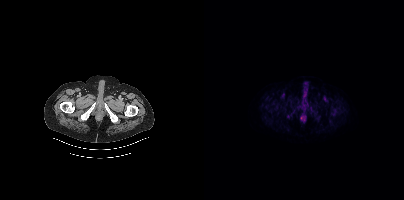
- Paired axial CT (left) and PSMA PET (right), 18F-PSMA tracer
Findings: Coordinates are pixels of the whole 404×200 image, on the PET (right) panel. (showing 2 of 3 foci) PSMA-avid tumor lesion bounding box (x0, y0)-(x1, y1): (295, 105)-(299, 109). Small PSMA-avid focus (2 to 4 PET voxels across) near (center x, center y): (288, 115).